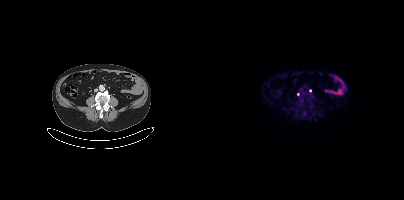
Only PSMA-avid lesion pieces thinner than 2 PET voxels on this slice (not listed). Left: CT. Right: PSMA PET, same axial level, 18F-PSMA tracer. Slice position z = -759 mm.